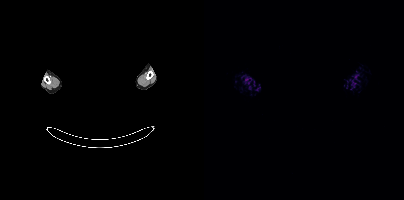
{"image_size":[404,200],"boxes_on":"pet_panel","coord_format":"x0,y0,x1,y1","psma_avid_lesions":false,"de-identification":"rectangular block over head set to black","modality":"PSMA PET/CT","view":"axial","tracer":"18F"}